Technique: Paired axial CT (left) and PSMA PET (right), 18F tracer. acquired on Siemens Biograph mCT Flow 20. slice position z = -430 mm.
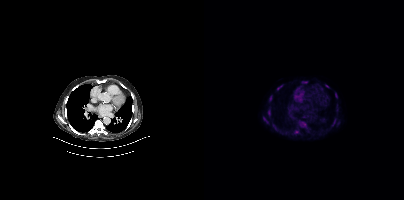
Findings: Coordinates are pixels of the whole 404×200 image, on the PET (right) panel. (showing 7 of 8 foci) PSMA-avid tumor lesion bounding boxes (x1, y1, x2, y2): x1=298 y1=121 x2=306 y2=127 | x1=269 y1=95 x2=272 y2=101 | x1=268 y1=109 x2=270 y2=115 | x1=263 y1=117 x2=268 y2=123 | x1=277 y1=85 x2=282 y2=89 | x1=335 y1=93 x2=337 y2=97. Small PSMA-avid focus (2 to 4 PET voxels across) near (center x, center y): (273, 125).